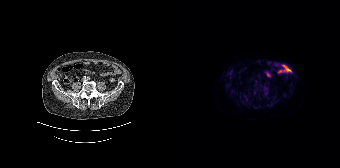
No tumor lesions annotated on this slice.